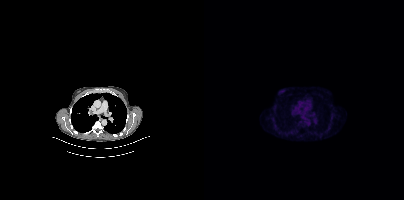
Findings: Negative for PSMA-avid disease on this slice.
Technique: Left: CT. Right: PSMA PET, same axial level, [18F]PSMA-1007 tracer. acquired on Siemens Biograph mCT Flow 20.